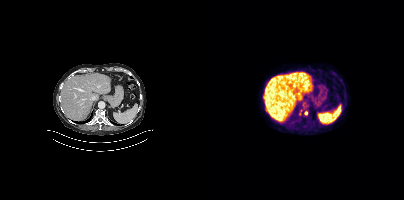
Coordinates are pixels of the whole 404×200 image, on the PET (right) panel. (showing 1 of 3 foci) Small PSMA-avid focus (2 to 4 PET voxels across) near (center x, center y): (305, 112).